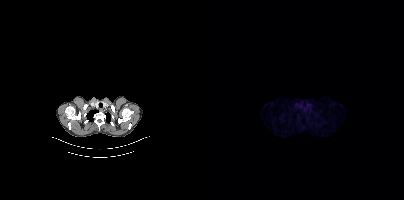
Technique: Two-panel axial: CT | PSMA PET, 18F tracer. acquired on Siemens Biograph mCT Flow 20. PET matrix 200×200, 4.1 mm in-plane voxel size.
Findings: This slice has no annotated PSMA-avid lesion.